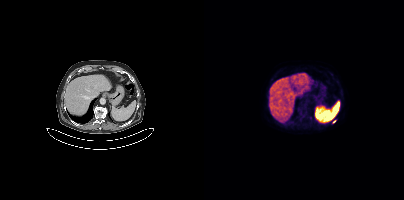
Coordinates are pixels of the whole 404×200 image, on the PET (right) panel. Small PSMA-avid focus (2 to 4 PET voxels across) near (center x, center y): (334, 121).
modality: PSMA PET/CT | tracer: 18F-PSMA | view: axial